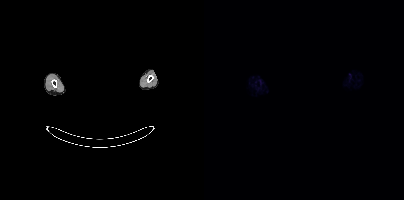
No tumor lesions annotated on this slice.
modality: PSMA PET/CT | tracer: 18F | view: axial | deidentification: facial region redacted